Two-panel axial: CT | PSMA PET, [18F]PSMA-1007 tracer. PET matrix 200×200, 4.1 mm in-plane voxel size.
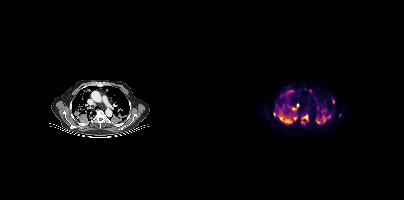
Coordinates are pixels of the whole 404×200 image, on the PET (right) panel. PSMA-avid tumor lesion bounding boxes (partial; 4 more foci not listed):
| # | x0 | y0 | x1 | y1 |
|---|---|---|---|---|
| 1 | 278 | 110 | 291 | 123 |
| 2 | 287 | 105 | 296 | 110 |
| 3 | 302 | 115 | 307 | 120 |
| 4 | 293 | 116 | 297 | 120 |
| 5 | 323 | 116 | 325 | 122 |
| 6 | 316 | 120 | 320 | 123 |
| 7 | 273 | 112 | 275 | 116 |
Small PSMA-avid foci (2 to 4 PET voxels across) near (center x, center y): (290, 91); (333, 101); (297, 105); (310, 90); (328, 117); (317, 106).